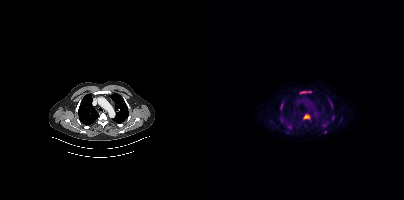
{"modality":"PSMA PET/CT","view":"axial","tracer":"18F","image_size":[404,200],"boxes_on":"pet_panel","coord_format":"x0,y0,x1,y1","lesion_bboxes":[[304,114,309,118],[329,99,332,107],[300,91,309,93],[280,103,283,108],[332,115,334,120],[285,124,287,128]],"small_foci_centers":[[325,132]]}